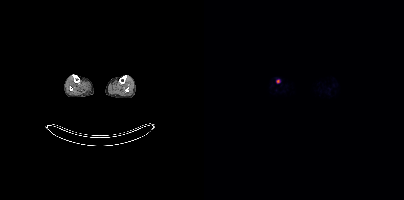
- Two-panel axial: CT | PSMA PET, 18F-PSMA tracer
Findings: Coordinates are pixels of the whole 404×200 image, on the PET (right) panel. Small PSMA-avid focus (2 to 4 PET voxels across) near (center x, center y): (277, 81).